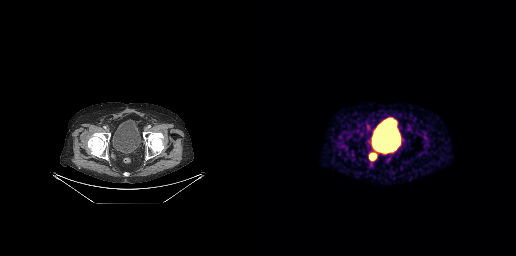
Coordinates are pixels of the whole 516×256 image, on the PET (right) panel. Small PSMA-avid focus (2 to 4 PET voxels across) near (center x, center y): (372, 156).
modality: PSMA PET/CT | tracer: [68Ga]Ga-PSMA-11 | view: axial | PET matrix: 256×256